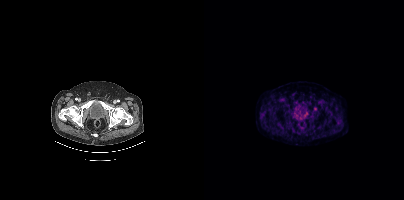
{"modality":"PSMA PET/CT","view":"axial","tracer":"18F","image_size":[404,200],"boxes_on":"pet_panel","coord_format":"x0,y0,x1,y1","partial":true,"lesion_bboxes":[]}